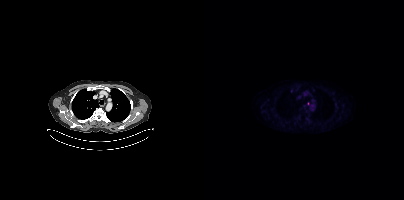
Left: CT. Right: PSMA PET, same axial level, 18F-PSMA tracer. PET matrix 200×200, 4.1 mm in-plane voxel size. Coordinates are pixels of the whole 404×200 image, on the PET (right) panel. Small PSMA-avid foci (2 to 4 PET voxels across) near (center x, center y): (291, 91); (307, 103).